modality: PSMA PET/CT | tracer: 68Ga | view: axial
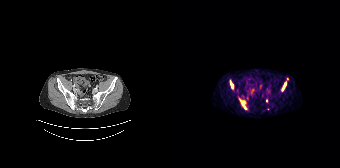
Coordinates are pixels of the whole 340×168 image, on the PET (right) panel. (showing 4 of 6 foci) PSMA-avid tumor lesion bounding boxes (x1, y1, x2, y2): x1=240 y1=99 x2=247 y2=109; x1=282 y1=82 x2=286 y2=91; x1=230 y1=80 x2=233 y2=89. Small PSMA-avid focus (2 to 4 PET voxels across) near (center x, center y): (266, 100).